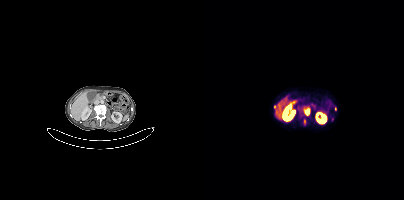
Coordinates are pixels of the whole 404×200 image, on the PET (right) panel. PSMA-avid tumor lesion bounding boxes (x0, y0)-(x1, y1): (305, 109)-(309, 115) / (274, 105)-(276, 109). Small PSMA-avid foci (2 to 4 PET voxels across) near (center x, center y): (304, 121) / (335, 108).